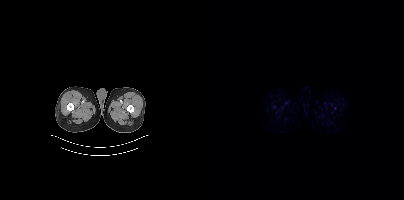
- Two-panel axial: CT | PSMA PET, 18F tracer
- slice position z = -1725 mm
- PET matrix 200×200, 4.1 mm in-plane voxel size
Findings: No PSMA-avid tumor lesions on this slice.